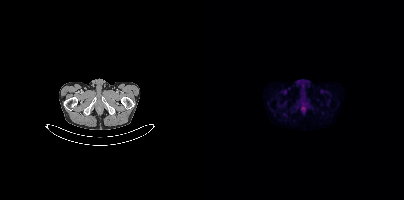
{"modality":"PSMA PET/CT","view":"axial","tracer":"18F","image_size":[404,200],"boxes_on":"pet_panel","coord_format":"x0,y0,x1,y1","psma_avid_lesions":false}